modality: PSMA PET/CT | tracer: [18F]PSMA-1007 | view: axial | PET matrix: 200×200
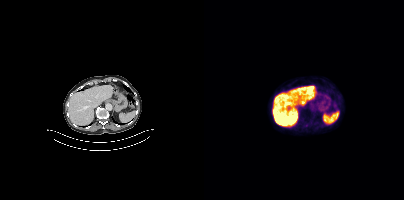
No tumor lesions annotated on this slice.